Technique: Left: CT. Right: PSMA PET, same axial level, [18F]PSMA-1007 tracer. acquired on Siemens Biograph mCT Flow 20.
Note: A rectangle over the head was blacked out to remove identifiable facial features.
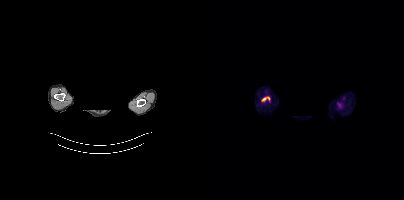
Findings: Negative for PSMA-avid disease on this slice.